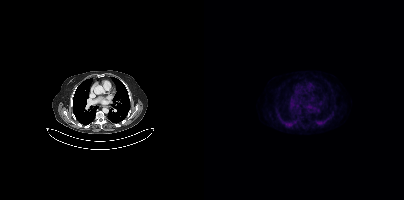
{"modality":"PSMA PET/CT","view":"axial","tracer":"[18F]PSMA-1007","image_size":[404,200],"boxes_on":"pet_panel","coord_format":"x0,y0,x1,y1","psma_avid_lesions":false}